Paired axial CT (left) and PSMA PET (right), [18F]PSMA-1007 tracer. Acquired on GE Discovery 690. PET matrix 256×256, 2.7 mm in-plane voxel size.
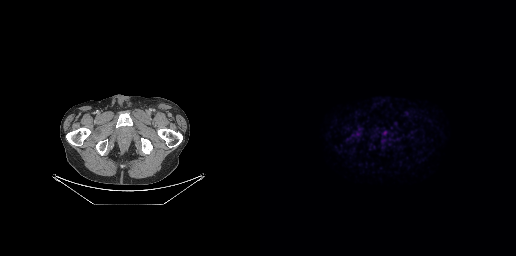
This slice has no annotated PSMA-avid lesion.